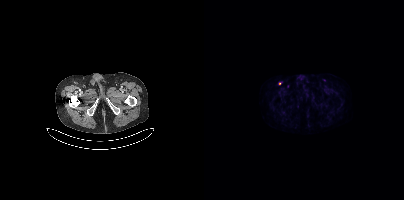
Left: CT. Right: PSMA PET, same axial level, 18F-PSMA tracer. PET matrix 200×200, 4.1 mm in-plane voxel size. Coordinates are pixels of the whole 404×200 image, on the PET (right) panel. (showing 1 of 2 foci) Small PSMA-avid focus (2 to 4 PET voxels across) near (center x, center y): (279, 83).